Left: CT. Right: PSMA PET, same axial level, [18F]PSMA-1007 tracer. PET matrix 200×200, 4.1 mm in-plane voxel size.
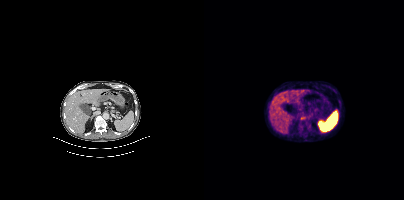
Coordinates are pixels of the whole 404×200 image, on the PET (right) panel. PSMA-avid tumor lesion bounding boxes:
| # | x0 | y0 | x1 | y1 |
|---|---|---|---|---|
| 1 | 299 | 116 | 309 | 125 |